- Two-panel axial: CT | PSMA PET, [18F]PSMA-1007 tracer
- slice 47 of 373
- PET matrix 200×200, 4.1 mm in-plane voxel size
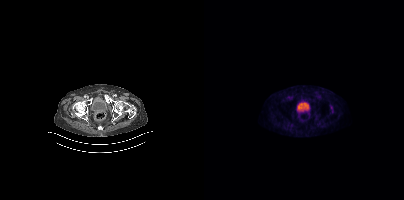
Findings: This slice has no annotated PSMA-avid lesion.